Technique: Paired axial CT (left) and PSMA PET (right), 18F tracer. slice position z = -228 mm.
Note: Privacy masking over the head, with the pixels inside a rectangle set to black.
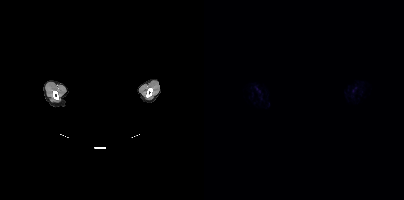
Findings: No PSMA-avid tumor lesions on this slice.